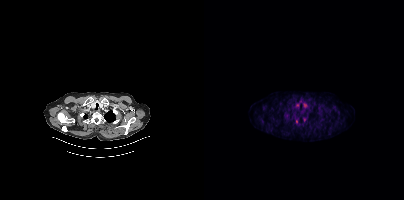
{"modality":"PSMA PET/CT","view":"axial","tracer":"[18F]PSMA-1007","image_size":[404,200],"boxes_on":"pet_panel","coord_format":"x0,y0,x1,y1","lesion_bboxes":[],"small_foci_centers":[[296,121],[304,120]]}